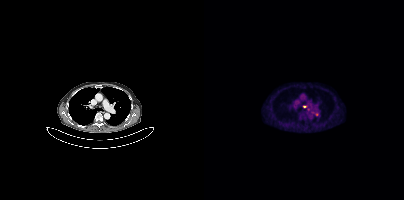
{"image_size":[404,200],"boxes_on":"pet_panel","coord_format":"x0,y0,x1,y1","partial":true,"lesion_bboxes":[[303,105,307,107]],"small_foci_centers":[[308,109]],"modality":"PSMA PET/CT","view":"axial","tracer":"[18F]PSMA-1007"}